Two-panel axial: CT | PSMA PET, 68Ga tracer.
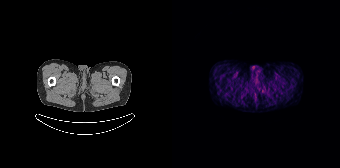
No tumor lesions annotated on this slice.